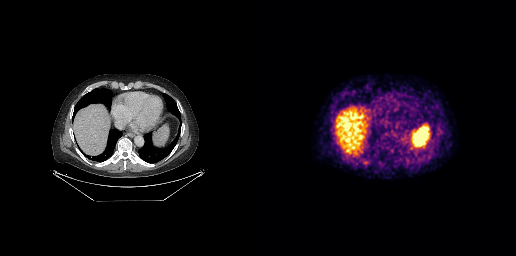
This slice has no annotated PSMA-avid lesion.